Technique: Paired axial CT (left) and PSMA PET (right), 68Ga-PSMA tracer. acquired on GE Discovery 690. slice position z = -1052 mm. PET matrix 256×256, 2.7 mm in-plane voxel size.
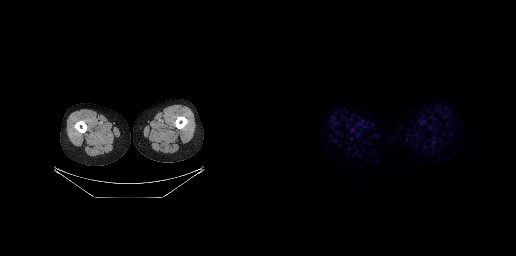
Findings: No tumor lesions annotated on this slice.